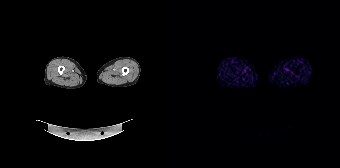
This slice has no annotated PSMA-avid lesion.